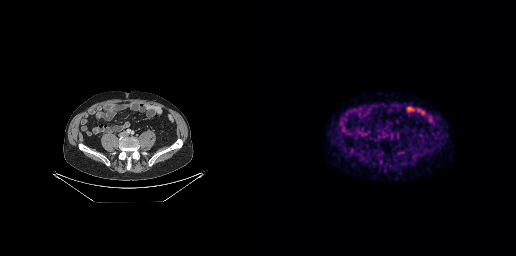
modality: PSMA PET/CT | tracer: 68Ga-PSMA | view: axial
No PSMA-avid tumor lesions on this slice.